modality: PSMA PET/CT | tracer: [18F]PSMA-1007 | view: axial | PET matrix: 200×200
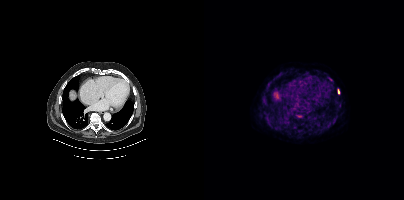
Coordinates are pixels of the whole 404×200 image, on the PET (right) panel. PSMA-avid tumor lesion bounding boxes (x0,y0,x1,y1): [338,89,339,94]; [297,115,301,117].